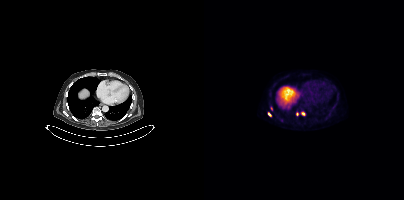
- Two-panel axial: CT | PSMA PET, 18F-PSMA tracer
- slice position z = 160 mm
- PET matrix 200×200, 4.1 mm in-plane voxel size
Findings: Coordinates are pixels of the whole 404×200 image, on the PET (right) panel. PSMA-avid tumor lesion bounding box (x1, y1, x2, y2): x1=270 y1=106 x2=272 y2=110. Small PSMA-avid foci (2 to 4 PET voxels across) near (center x, center y): (303, 113); (269, 114); (297, 114).